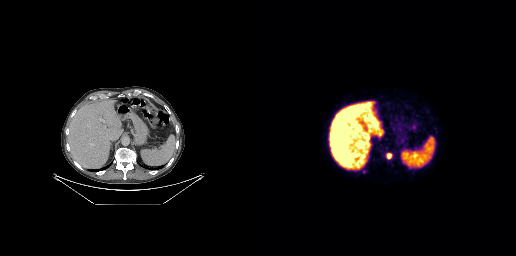
Findings: Coordinates are pixels of the whole 516×256 image, on the PET (right) panel. PSMA-avid tumor lesion bounding box (x1, y1, x2, y2): x1=387 y1=153 x2=391 y2=158. Small PSMA-avid focus (2 to 4 PET voxels across) near (center x, center y): (364, 171).
- Two-panel axial: CT | PSMA PET, 18F-PSMA tracer
- acquired on GE Discovery 690
- slice 152 of 263
- PET matrix 256×256, 2.7 mm in-plane voxel size